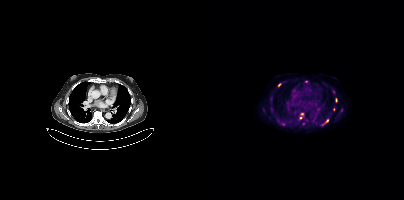
Paired axial CT (left) and PSMA PET (right), 18F tracer. Acquired on Siemens Biograph mCT Flow 20. Coordinates are pixels of the whole 404×200 image, on the PET (right) panel. (showing 8 of 9 foci) PSMA-avid tumor lesion bounding boxes (x0,y0,x1,y1): [299,113,303,119] [322,119,328,125]. Small PSMA-avid foci (2 to 4 PET voxels across) near (center x, center y): (336, 99) (279, 84) (306, 81) (283, 124) (333, 109) (303, 123).